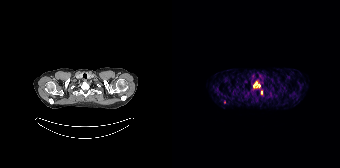
Coordinates are pixels of the whole 340×168 image, on the PET (right) panel. PSMA-avid tumor lesion bounding box (x0, y0)-(x1, y1): (253, 81)-(260, 87). Small PSMA-avid foci (2 to 4 PET voxels across) near (center x, center y): (261, 92); (224, 102).
modality: PSMA PET/CT | tracer: 68Ga-PSMA | view: axial | PET matrix: 168×168